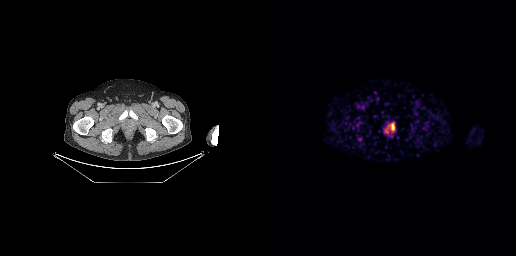
Technique: Paired axial CT (left) and PSMA PET (right), [68Ga]Ga-PSMA-11 tracer. slice 50 of 263. PET matrix 256×256, 2.7 mm in-plane voxel size.
Findings: Coordinates are pixels of the whole 516×256 image, on the PET (right) panel. PSMA-avid tumor lesion bounding box (x0, y0)-(x1, y1): (390, 123)-(394, 130).